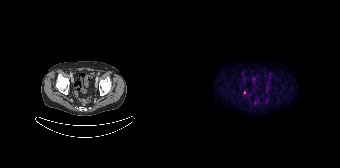
- Two-panel axial: CT | PSMA PET, [68Ga]Ga-PSMA-11 tracer
- slice position z = -660 mm
Findings: Coordinates are pixels of the whole 340×168 image, on the PET (right) panel. Small PSMA-avid focus (2 to 4 PET voxels across) near (center x, center y): (244, 92).